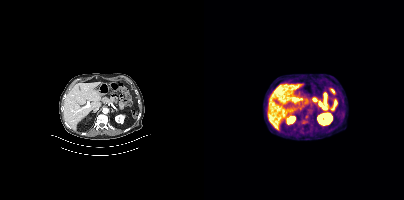
{"image_size":[404,200],"boxes_on":"pet_panel","coord_format":"x0,y0,x1,y1","lesion_bboxes":[],"small_foci_centers":[[306,116]],"modality":"PSMA PET/CT","view":"axial","tracer":"[18F]PSMA-1007"}